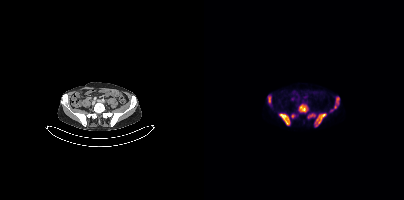
Coordinates are pixels of the whole 404×200 image, on the PET (right) panel. (showing 7 of 8 foci) PSMA-avid tumor lesion bounding boxes (x1, y1, x2, y2): x1=314 y1=113 x2=326 y2=126 / x1=279 y1=113 x2=290 y2=125 / x1=298 y1=104 x2=308 y2=112 / x1=334 y1=97 x2=339 y2=108 / x1=308 y1=113 x2=315 y2=118 / x1=268 y1=96 x2=271 y2=103. Small PSMA-avid focus (2 to 4 PET voxels across) near (center x, center y): (292, 116).